- Paired axial CT (left) and PSMA PET (right), 18F-PSMA tracer
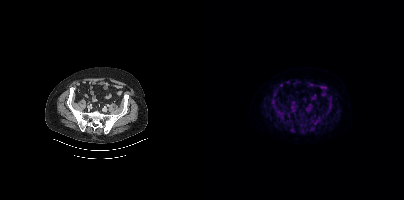
Findings: This slice has no annotated PSMA-avid lesion.